Technique: Left: CT. Right: PSMA PET, same axial level, 68Ga-PSMA tracer. acquired on Siemens Biograph 64-4R TruePoint. slice position z = -703 mm.
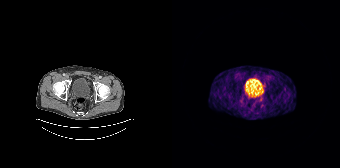
Findings: Coordinates are pixels of the whole 340×168 image, on the PET (right) panel. Small PSMA-avid focus (2 to 4 PET voxels across) near (center x, center y): (263, 85).